Two-panel axial: CT | PSMA PET, 18F-PSMA tracer. Slice position z = -1374 mm.
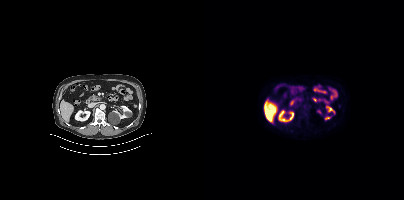
No tumor lesions annotated on this slice.